Technique: Two-panel axial: CT | PSMA PET, [68Ga]Ga-PSMA-11 tracer. acquired on Siemens Biograph 64-4R TruePoint. slice 30 of 165. PET matrix 168×168, 4.1 mm in-plane voxel size.
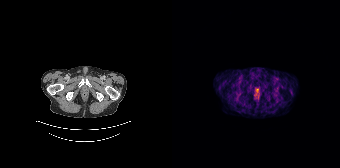
Findings: No tumor lesions annotated on this slice.